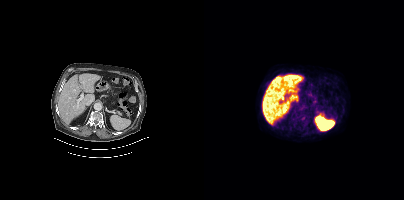
Paired axial CT (left) and PSMA PET (right), [18F]PSMA-1007 tracer. No PSMA-avid tumor lesions on this slice.